- Left: CT. Right: PSMA PET, same axial level, 18F tracer
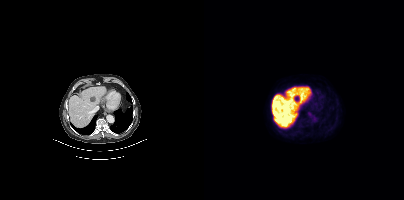
Findings: This slice has no annotated PSMA-avid lesion.